Paired axial CT (left) and PSMA PET (right), 18F-PSMA tracer. Acquired on Siemens Biograph mCT Flow 20. Slice 221 of 431. PET matrix 200×200, 4.1 mm in-plane voxel size.
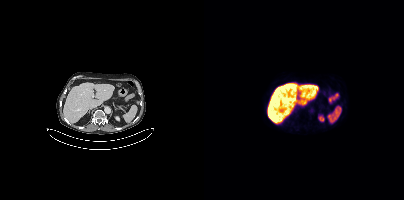
This slice has no annotated PSMA-avid lesion.